Two-panel axial: CT | PSMA PET, [18F]PSMA-1007 tracer. Slice position z = -1424 mm. PET matrix 200×200, 4.1 mm in-plane voxel size.
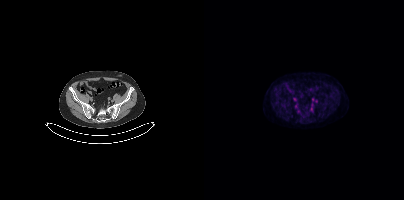
This slice has no annotated PSMA-avid lesion.